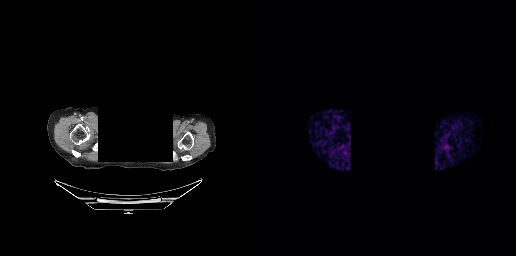
{"modality":"PSMA PET/CT","view":"axial","tracer":"68Ga-PSMA","image_size":[516,256],"boxes_on":"pet_panel","coord_format":"x0,y0,x1,y1","deidentification":"privacy mask over head","psma_avid_lesions":false}